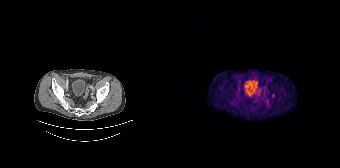
{"image_size":[340,168],"boxes_on":"pet_panel","coord_format":"x0,y0,x1,y1","lesion_bboxes":[],"small_foci_centers":[[273,95]],"modality":"PSMA PET/CT","view":"axial","tracer":"68Ga-PSMA"}